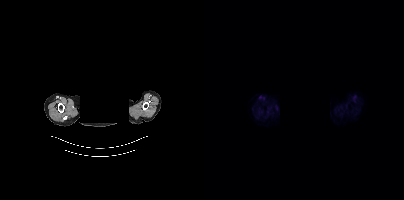
{"modality":"PSMA PET/CT","view":"axial","tracer":"18F","image_size":[404,200],"boxes_on":"pet_panel","coord_format":"x0,y0,x1,y1","psma_avid_lesions":false,"redaction":"head region blanked (face removed)"}